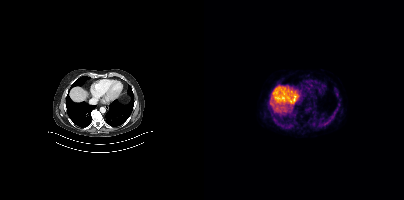
No PSMA-avid tumor lesions on this slice.